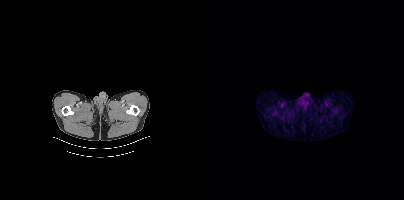
Technique: Left: CT. Right: PSMA PET, same axial level, 18F tracer. acquired on Siemens Biograph mCT Flow 20. slice position z = -622 mm.
Findings: No PSMA-avid tumor lesions on this slice.